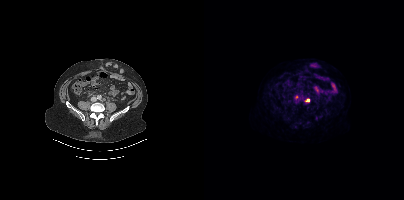
Findings: Only PSMA-avid lesion pieces thinner than 2 PET voxels on this slice (not listed).
- Two-panel axial: CT | PSMA PET, 18F tracer
- acquired on Siemens Biograph mCT Flow 20
- slice 152 of 435
- PET matrix 200×200, 4.1 mm in-plane voxel size